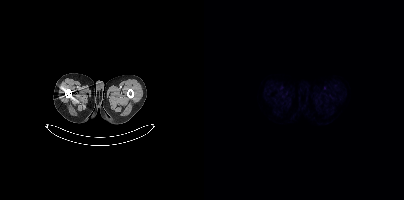
Findings: No PSMA-avid tumor lesions on this slice.
- Left: CT. Right: PSMA PET, same axial level, [18F]PSMA-1007 tracer
- slice position z = -340 mm
- PET matrix 200×200, 4.1 mm in-plane voxel size